Technique: Paired axial CT (left) and PSMA PET (right), 18F tracer. acquired on Siemens Biograph mCT Flow 20.
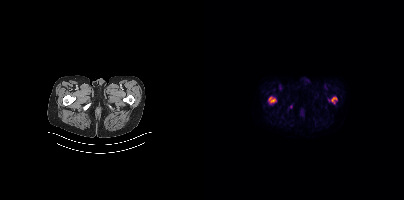
Findings: Coordinates are pixels of the whole 404×200 image, on the PET (right) panel. PSMA-avid tumor lesion bounding box (x0, y0)-(x1, y1): (331, 97)-(337, 103). Small PSMA-avid foci (2 to 4 PET voxels across) near (center x, center y): (272, 100); (270, 97).